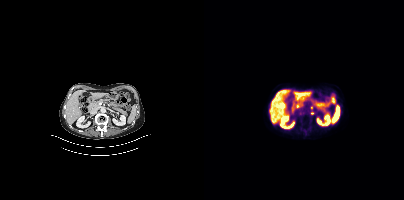
Coordinates are pixels of the whole 404×200 image, on the PET (right) panel. Small PSMA-avid foci (2 to 4 PET voxels across) near (center x, center y): (312, 113) / (311, 107).